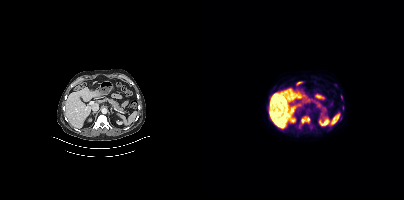
Coordinates are pixels of the whole 404×200 image, on the PET (right) panel. PSMA-avid tumor lesion bounding boxes (x0,y0,x1,y1): [301,116,312,128] [342,106,344,110] [341,95,342,99].